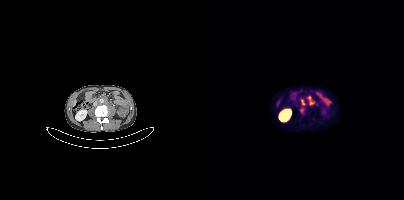
Paired axial CT (left) and PSMA PET (right), [68Ga]Ga-PSMA-11 tracer. Acquired on Siemens Biograph mCT Flow 20.
Coordinates are pixels of the whole 404×200 image, on the PET (right) panel. PSMA-avid tumor lesion bounding boxes:
| # | x0 | y0 | x1 | y1 |
|---|---|---|---|---|
| 1 | 308 | 96 | 314 | 104 |
| 2 | 300 | 108 | 304 | 114 |
| 3 | 301 | 99 | 305 | 105 |